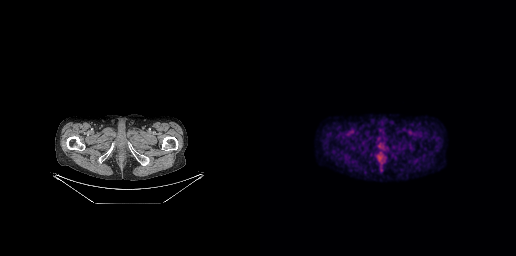
Negative for PSMA-avid disease on this slice.
modality: PSMA PET/CT | tracer: 18F | view: axial | PET matrix: 256×256